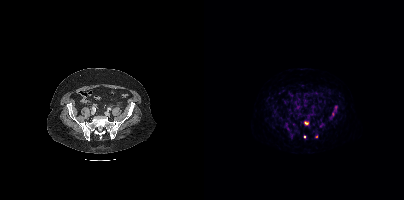
{"modality":"PSMA PET/CT","view":"axial","tracer":"68Ga","image_size":[404,200],"boxes_on":"pet_panel","coord_format":"x0,y0,x1,y1","lesion_bboxes":[[304,121,308,124],[334,106,337,110]],"small_foci_centers":[[333,113],[304,136],[316,136]]}